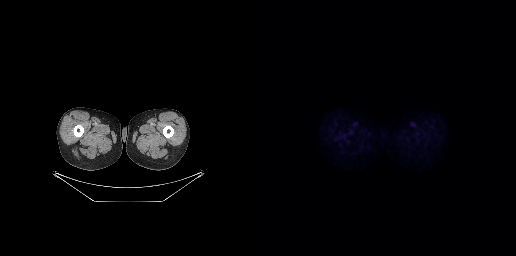
modality: PSMA PET/CT | tracer: 18F | view: axial | PET matrix: 256×256
No tumor lesions annotated on this slice.